Two-panel axial: CT | PSMA PET, 18F tracer. PET matrix 256×256, 2.7 mm in-plane voxel size.
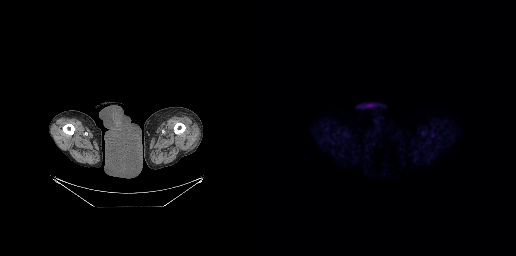
Negative for PSMA-avid disease on this slice.